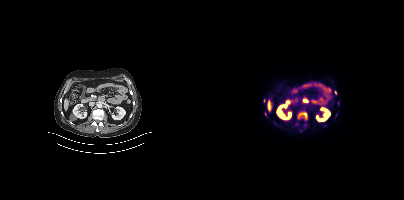
Coordinates are pixels of the whole 404×200 image, on the PET (right) panel. (showing 3 of 5 foci) PSMA-avid tumor lesion bounding box (x0, y0)-(x1, y1): (303, 113)-(306, 117). Small PSMA-avid foci (2 to 4 PET voxels across) near (center x, center y): (335, 92) / (265, 114).